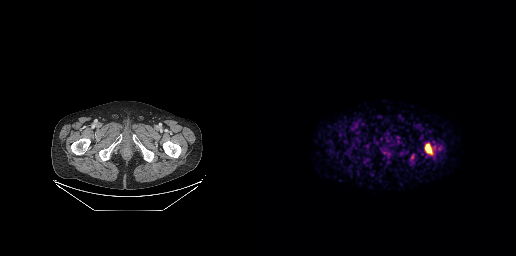
Technique: Paired axial CT (left) and PSMA PET (right), 68Ga-PSMA tracer.
Findings: Coordinates are pixels of the whole 516×256 image, on the PET (right) panel. PSMA-avid tumor lesion bounding box (x1, y1, x2, y2): x1=425 y1=144 x2=432 y2=153.